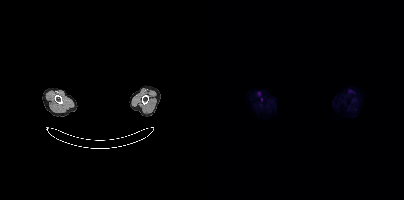
de-identification: privacy mask over head | modality: PSMA PET/CT | tracer: 18F-PSMA | view: axial
This slice has no annotated PSMA-avid lesion.